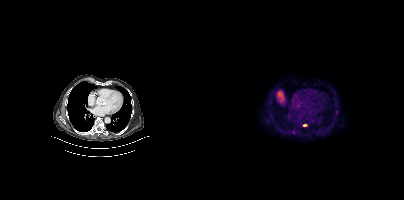
Left: CT. Right: PSMA PET, same axial level, [18F]PSMA-1007 tracer. Acquired on Siemens Biograph mCT Flow 20. Slice position z = -1128 mm. PET matrix 200×200, 4.1 mm in-plane voxel size. Coordinates are pixels of the whole 404×200 image, on the PET (right) panel. Small PSMA-avid focus (2 to 4 PET voxels across) near (center x, center y): (304, 125).